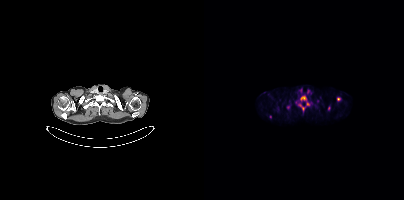
modality: PSMA PET/CT | tracer: 18F-PSMA | view: axial | PET matrix: 200×200
Coordinates are pixels of the whole 404×200 image, on the PET (right) panel. (showing 5 of 8 foci) PSMA-avid tumor lesion bounding boxes (x0, y0)-(x1, y1): (298, 95)-(310, 111) | (328, 106)-(330, 110). Small PSMA-avid foci (2 to 4 PET voxels across) near (center x, center y): (338, 98) | (308, 91) | (270, 116).